Two-panel axial: CT | PSMA PET, 18F-PSMA tracer.
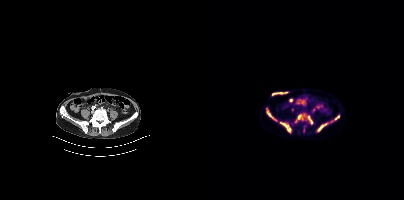
Coordinates are pixels of the whole 404×200 image, on the PET (right) panel. PSMA-avid tumor lesion bounding boxes:
| # | x0 | y0 | x1 | y1 |
|---|---|---|---|---|
| 1 | 295 | 114 | 312 | 124 |
| 2 | 280 | 122 | 291 | 132 |
| 3 | 317 | 123 | 328 | 131 |
| 4 | 266 | 108 | 277 | 121 |
| 5 | 331 | 115 | 339 | 122 |